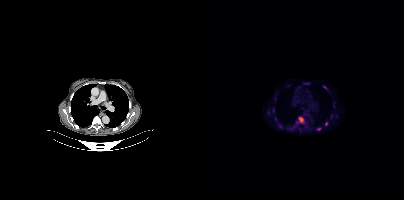
Coordinates are pixels of the whole 404×200 image, on the PET (right) panel. PSMA-avid tumor lesion bounding boxes (partial; 2 more foci not listed):
| # | x0 | y0 | x1 | y1 |
|---|---|---|---|---|
| 1 | 298 | 116 | 304 | 123 |
| 2 | 323 | 86 | 327 | 89 |
| 3 | 272 | 108 | 274 | 112 |
Small PSMA-avid foci (2 to 4 PET voxels across) near (center x, center y): (268, 112); (318, 129); (326, 123); (280, 126).
Paired axial CT (left) and PSMA PET (right), [18F]PSMA-1007 tracer.